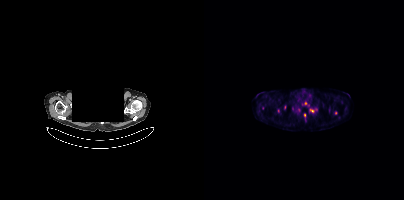
Coordinates are pixels of the whole 404×200 image, on the PET (right) panel. (showing 6 of 7 foci) PSMA-avid tumor lesion bounding box (x0, y0)-(x1, y1): (310, 109)-(314, 112). Small PSMA-avid foci (2 to 4 PET voxels across) near (center x, center y): (305, 103); (304, 115); (284, 107); (292, 108); (335, 112). Paired axial CT (left) and PSMA PET (right), 18F tracer. Acquired on Siemens Biograph mCT Flow 20. PET matrix 200×200, 4.1 mm in-plane voxel size. Privacy masking over the head, with the pixels inside a rectangle set to black.